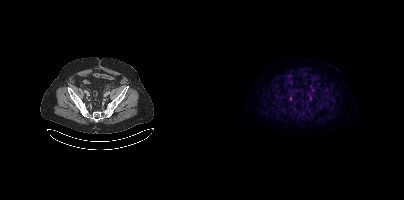
Coordinates are pixels of the whole 404×200 image, on the PET (right) panel. Small PSMA-avid foci (2 to 4 PET voxels across) near (center x, center y): (310, 98); (290, 98).